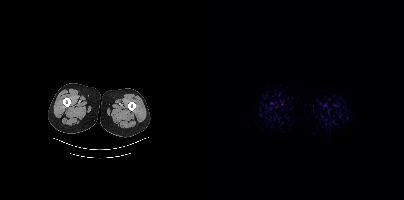
Two-panel axial: CT | PSMA PET, 18F tracer. Slice position z = -1557 mm. No tumor lesions annotated on this slice.